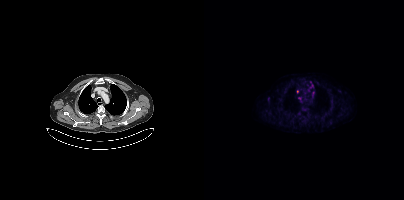
Findings: Coordinates are pixels of the whole 404×200 image, on the PET (right) panel. PSMA-avid tumor lesion bounding box (x1, y1, x2, y2): x1=310 y1=81 x2=313 y2=88. Small PSMA-avid focus (2 to 4 PET voxels across) near (center x, center y): (308, 89).
- Two-panel axial: CT | PSMA PET, [18F]PSMA-1007 tracer
- slice position z = -278 mm